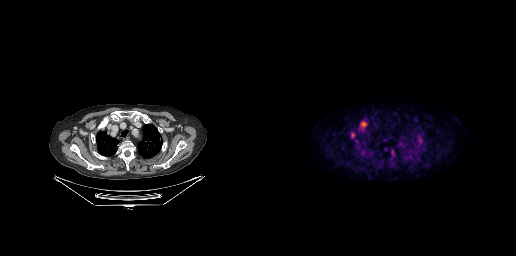
{"modality":"PSMA PET/CT","view":"axial","tracer":"18F-PSMA","image_size":[516,256],"boxes_on":"pet_panel","coord_format":"x0,y0,x1,y1","lesion_bboxes":[[359,121,367,131],[351,133,354,137]],"small_foci_centers":[[392,152]]}